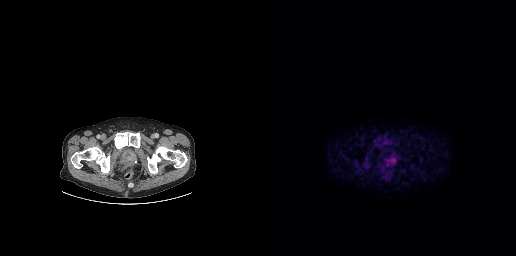
Findings: Coordinates are pixels of the whole 516×256 image, on the PET (right) panel. PSMA-avid tumor lesion bounding box (x0,y0,x1,y1): [363,163,369,169].
Technique: Two-panel axial: CT | PSMA PET, 18F tracer.